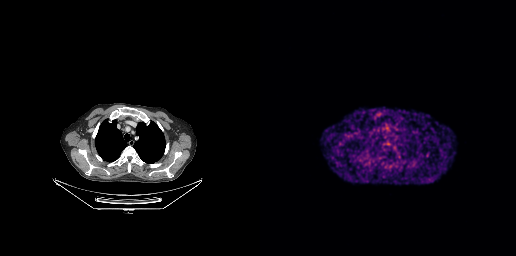
No tumor lesions annotated on this slice.